Left: CT. Right: PSMA PET, same axial level, [18F]PSMA-1007 tracer. Acquired on GE Discovery 690.
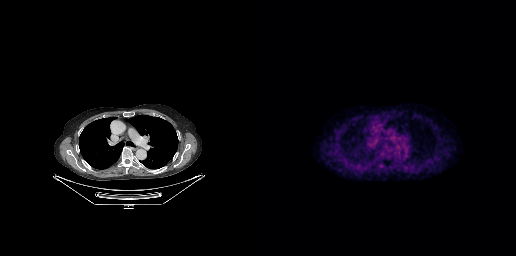
No PSMA-avid tumor lesions on this slice.